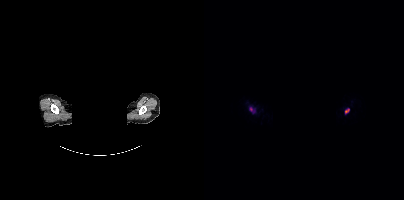
The face region was removed for patient privacy by blanking a rectangle over the head. Two-panel axial: CT | PSMA PET, 18F-PSMA tracer. Slice 488 of 508. Coordinates are pixels of the whole 404×200 image, on the PET (right) panel. PSMA-avid tumor lesion bounding boxes (x0, y0)-(x1, y1): (249, 107)-(255, 113) / (345, 108)-(349, 113).